Head region blanked for anonymization (face removed).
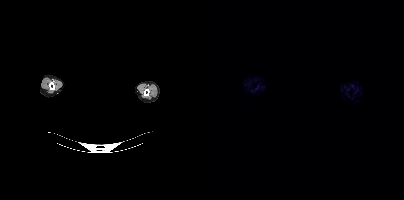
No PSMA-avid tumor lesions on this slice.